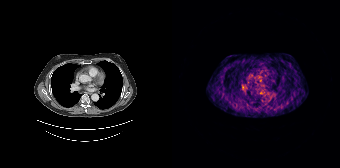
Technique: Paired axial CT (left) and PSMA PET (right), [68Ga]Ga-PSMA-11 tracer. acquired on Siemens Biograph 64-4R TruePoint.
Findings: No tumor lesions annotated on this slice.